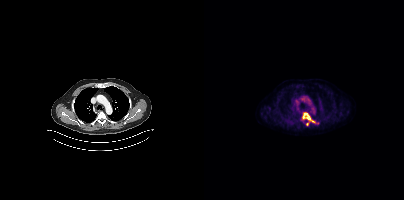
Coordinates are pixels of the whole 404×200 image, on the PET (right) panel. (showing 1 of 2 foci) PSMA-avid tumor lesion bounding box (x0, y0)-(x1, y1): (303, 112)-(318, 124).
modality: PSMA PET/CT | tracer: 18F | view: axial | PET matrix: 200×200